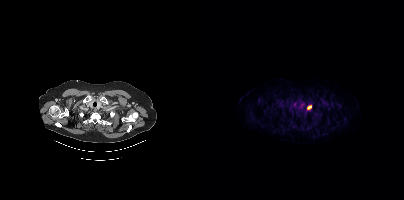
Findings: Coordinates are pixels of the whole 404×200 image, on the PET (right) panel. PSMA-avid tumor lesion bounding box (x0,y0,x1,y1): [307,105,311,109].
- Left: CT. Right: PSMA PET, same axial level, 18F-PSMA tracer
- acquired on Siemens Biograph mCT Flow 20
- slice 355 of 435
- PET matrix 200×200, 4.1 mm in-plane voxel size